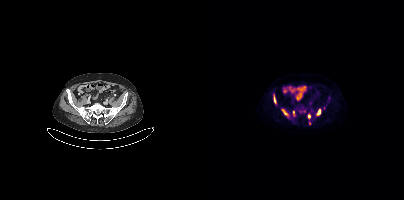
Two-panel axial: CT | PSMA PET, 18F-PSMA tracer.
Coordinates are pixels of the whole 404×200 image, on the PET (right) panel. PSMA-avid tumor lesion bounding boxes (partial; 1 more focus not listed):
| # | x0 | y0 | x1 | y1 |
|---|---|---|---|---|
| 1 | 317 | 109 | 320 | 114 |
| 2 | 301 | 106 | 306 | 110 |
| 3 | 274 | 95 | 276 | 103 |
| 4 | 282 | 109 | 287 | 115 |
Small PSMA-avid foci (2 to 4 PET voxels across) near (center x, center y): (309, 115); (293, 112); (309, 123).